Technique: Two-panel axial: CT | PSMA PET, 18F-PSMA tracer. acquired on Siemens Biograph mCT Flow 20.
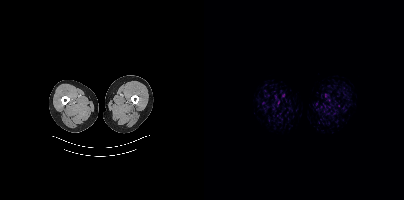
Findings: Negative for PSMA-avid disease on this slice.